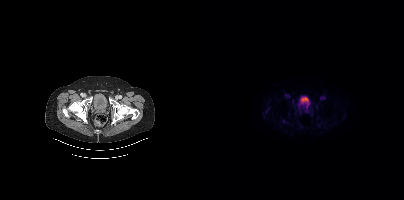
{"modality":"PSMA PET/CT","view":"axial","tracer":"[18F]PSMA-1007","image_size":[404,200],"boxes_on":"pet_panel","coord_format":"x0,y0,x1,y1","lesion_bboxes":[],"small_foci_centers":[[307,105]]}